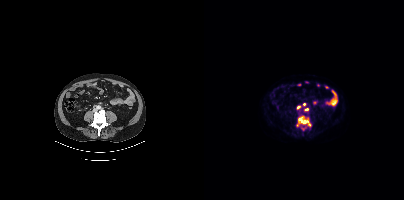
Coordinates are pixels of the whole 404×200 image, on the PET (right) panel. PSMA-avid tumor lesion bounding boxes:
| # | x0 | y0 | x1 | y1 |
|---|---|---|---|---|
| 1 | 297 | 116 | 310 | 126 |
| 2 | 304 | 108 | 308 | 111 |
Small PSMA-avid foci (2 to 4 PET voxels across) near (center x, center y): (298, 107); (304, 104).
Left: CT. Right: PSMA PET, same axial level, 18F-PSMA tracer. Acquired on Siemens Biograph mCT Flow 20.